Two-panel axial: CT | PSMA PET, [18F]PSMA-1007 tracer. Slice position z = -560 mm. PET matrix 200×200, 4.1 mm in-plane voxel size.
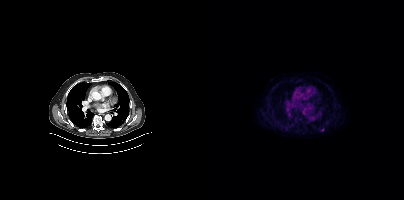
Coordinates are pixels of the whole 404×200 image, on the PET (right) panel. Small PSMA-avid focus (2 to 4 PET voxels across) near (center x, center y): (322, 129).